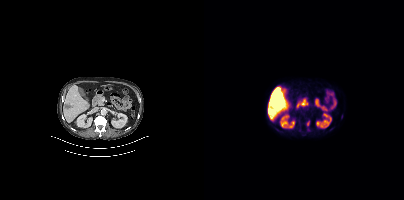
{"image_size":[404,200],"boxes_on":"pet_panel","coord_format":"x0,y0,x1,y1","partial":true,"lesion_bboxes":[[306,120,309,126]],"modality":"PSMA PET/CT","view":"axial","tracer":"18F"}